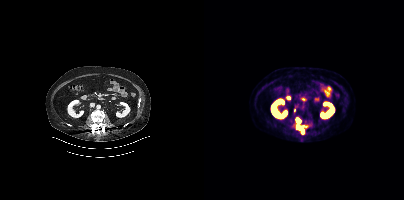
Findings: Coordinates are pixels of the whole 404×200 image, on the PET (right) panel. PSMA-avid tumor lesion bounding boxes (x1, y1, x2, y2): x1=297 y1=125 x2=306 y2=129 / x1=296 y1=118 x2=300 y2=124 / x1=302 y1=129 x2=303 y2=133. Small PSMA-avid focus (2 to 4 PET voxels across) near (center x, center y): (294, 110).
- Left: CT. Right: PSMA PET, same axial level, 18F tracer
- slice position z = 168 mm